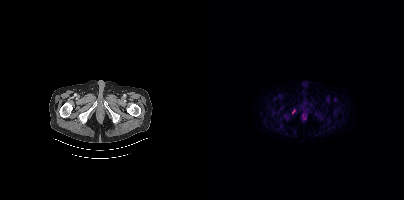
Coordinates are pixels of the whole 404×200 image, on the PET (right) panel. PSMA-avid tumor lesion bounding box (x0, y0)-(x1, y1): (292, 109)-(295, 113). Paired axial CT (left) and PSMA PET (right), 18F tracer. Acquired on Siemens Biograph mCT Flow 20. PET matrix 200×200, 4.1 mm in-plane voxel size.